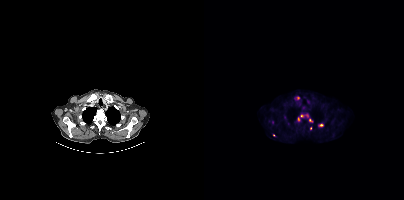
Two-panel axial: CT | PSMA PET, 18F tracer. Acquired on Siemens Biograph mCT Flow 20.
Coordinates are pixels of the whole 404×200 image, on the PET (right) panel. PSMA-avid tumor lesion bounding boxes (partial; 3 more foci not listed):
| # | x0 | y0 | x1 | y1 |
|---|---|---|---|---|
| 1 | 300 | 113 | 312 | 121 |
Small PSMA-avid foci (2 to 4 PET voxels across) near (center x, center y): (321, 125); (298, 98); (298, 119); (272, 121); (310, 128).